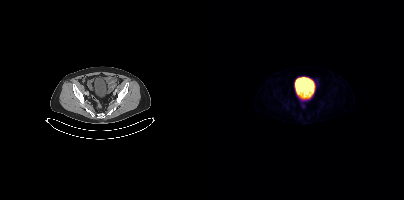
modality: PSMA PET/CT | tracer: [68Ga]Ga-PSMA-11 | view: axial | PET matrix: 200×200
Negative for PSMA-avid disease on this slice.